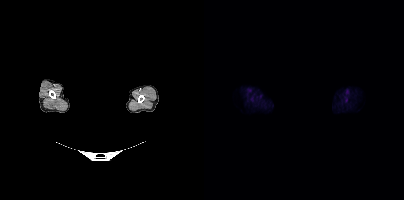
{"image_size":[404,200],"boxes_on":"pet_panel","coord_format":"x0,y0,x1,y1","psma_avid_lesions":false,"modality":"PSMA PET/CT","view":"axial","tracer":"[18F]PSMA-1007","de-identification":"privacy mask over head"}